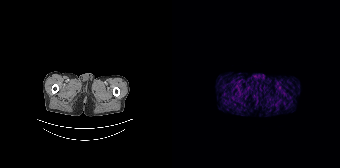
Technique: Two-panel axial: CT | PSMA PET, 68Ga tracer. acquired on Siemens Biograph 64-4R TruePoint. slice 38 of 195.
Findings: Negative for PSMA-avid disease on this slice.